Technique: Paired axial CT (left) and PSMA PET (right), 18F tracer. slice position z = -1230 mm.
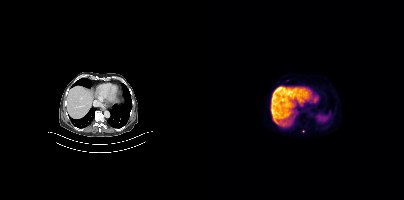
Findings: Coordinates are pixels of the whole 404×200 image, on the PET (right) panel. Small PSMA-avid focus (2 to 4 PET voxels across) near (center x, center y): (303, 131).